Paired axial CT (left) and PSMA PET (right), 18F tracer. Slice 370 of 395. PET matrix 200×200, 4.1 mm in-plane voxel size. A rectangular block over the head has been blanked out for de-identification.
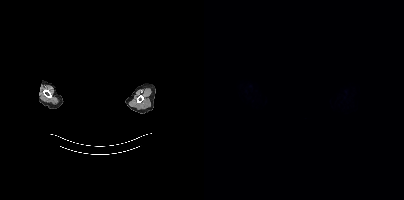
No PSMA-avid tumor lesions on this slice.